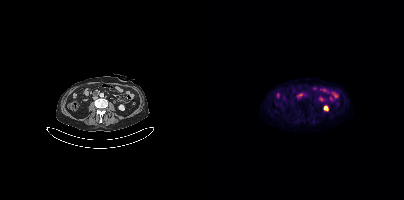
Findings: No tumor lesions annotated on this slice.
- Left: CT. Right: PSMA PET, same axial level, 18F-PSMA tracer
- slice position z = -1496 mm